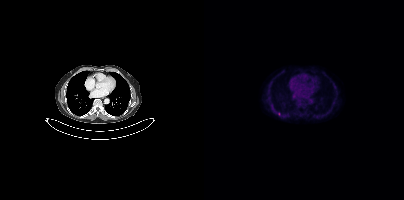
Findings: Only PSMA-avid lesion pieces thinner than 2 PET voxels on this slice (not listed).
Technique: Two-panel axial: CT | PSMA PET, 18F-PSMA tracer. slice 252 of 413. PET matrix 200×200, 4.1 mm in-plane voxel size.